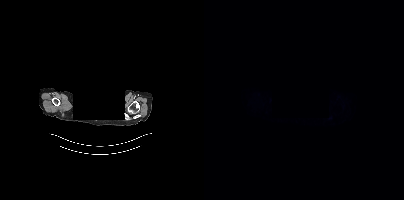
{"image_size":[404,200],"boxes_on":"pet_panel","coord_format":"x0,y0,x1,y1","psma_avid_lesions":false,"modality":"PSMA PET/CT","view":"axial","tracer":"18F","deidentification":"facial region redacted"}